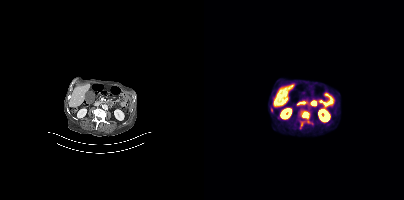
Coordinates are pixels of the whole 404×200 image, on the PET (right) panel. PSMA-avid tumor lesion bounding box (x0,y0,x1,y1): [298,111,310,129].